- Paired axial CT (left) and PSMA PET (right), 18F-PSMA tracer
- acquired on GE Discovery 690
- slice position z = -719 mm
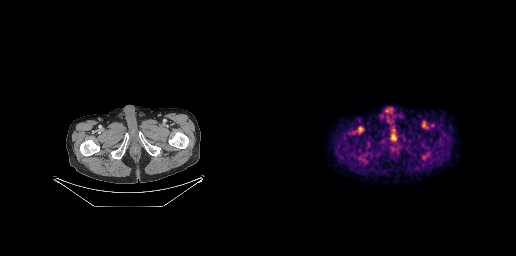
Findings: No tumor lesions annotated on this slice.